Left: CT. Right: PSMA PET, same axial level, 18F-PSMA tracer. Slice 315 of 405. PET matrix 200×200, 4.1 mm in-plane voxel size.
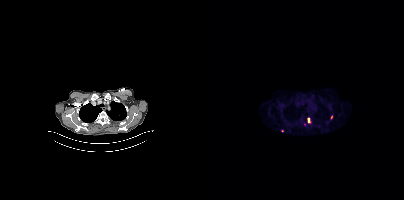
Coordinates are pixels of the whole 404×200 image, on the PET (right) panel. PSMA-avid tumor lesion bounding box (x1, y1, x2, y2): x1=308 y1=118 x2=309 y2=122. Small PSMA-avid foci (2 to 4 PET voxels across) near (center x, center y): (331, 117) | (304, 124) | (282, 130) | (301, 118).